- Left: CT. Right: PSMA PET, same axial level, 68Ga-PSMA tracer
- slice 31 of 263
- PET matrix 256×256, 2.7 mm in-plane voxel size
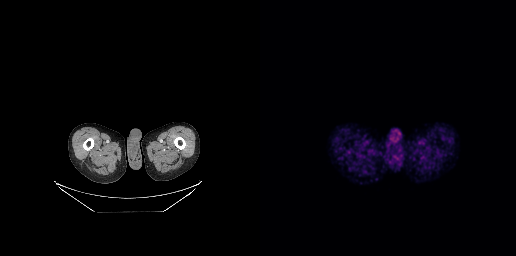
Findings: No PSMA-avid tumor lesions on this slice.